Two-panel axial: CT | PSMA PET, [68Ga]Ga-PSMA-11 tracer. Acquired on GE Discovery 690. PET matrix 256×256, 2.7 mm in-plane voxel size.
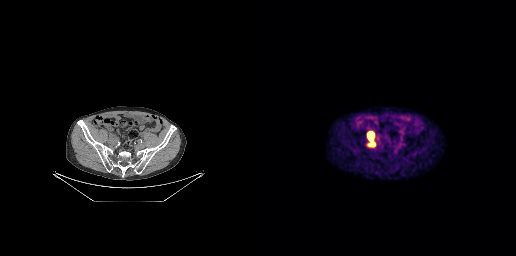
Coordinates are pixels of the whole 516×256 image, on the PET (right) panel. PSMA-avid tumor lesion bounding boxes (x0, y0)-(x1, y1): (368, 132)-(373, 139); (370, 142)-(375, 146).